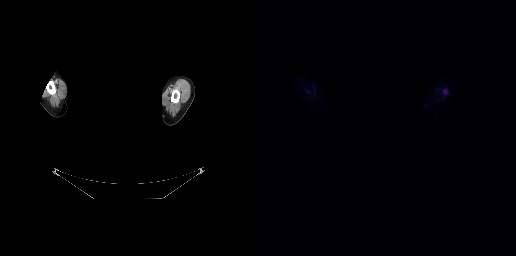
{"modality":"PSMA PET/CT","view":"axial","tracer":"[18F]PSMA-1007","image_size":[516,256],"boxes_on":"pet_panel","coord_format":"x0,y0,x1,y1","psma_avid_lesions":false,"deidentification":"face masked with black rectangle"}